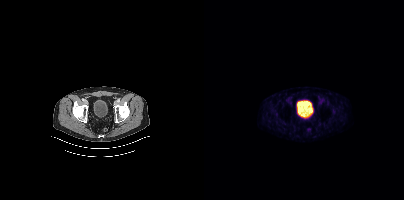
{"modality":"PSMA PET/CT","view":"axial","tracer":"68Ga","image_size":[404,200],"boxes_on":"pet_panel","coord_format":"x0,y0,x1,y1","partial":true,"lesion_bboxes":[]}